Paired axial CT (left) and PSMA PET (right), [68Ga]Ga-PSMA-11 tracer. PET matrix 200×200, 4.1 mm in-plane voxel size.
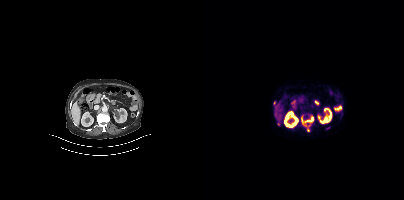
Coordinates are pixels of the whole 404×200 image, on the PET (right) panel. PSMA-avid tumor lesion bounding boxes:
| # | x0 | y0 | x1 | y1 |
|---|---|---|---|---|
| 1 | 301 | 116 | 313 | 123 |
| 2 | 304 | 124 | 309 | 131 |
Small PSMA-avid foci (2 to 4 PET voxels across) near (center x, center y): (278, 123); (274, 102).